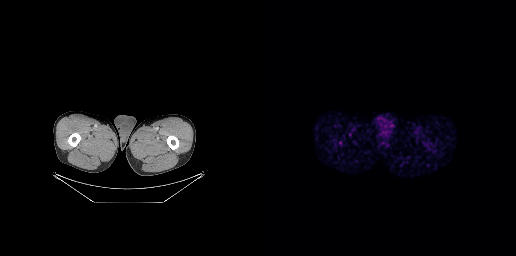
Left: CT. Right: PSMA PET, same axial level, 18F-PSMA tracer. Acquired on GE Discovery 690. PET matrix 256×256, 2.7 mm in-plane voxel size. Negative for PSMA-avid disease on this slice.